Paired axial CT (left) and PSMA PET (right), 18F-PSMA tracer. Acquired on Siemens Biograph mCT Flow 20. PET matrix 200×200, 4.1 mm in-plane voxel size.
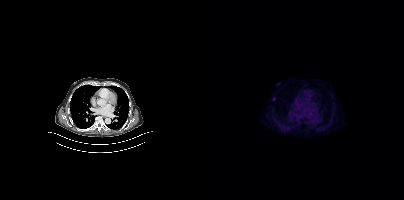
Coordinates are pixels of the whole 404×200 image, on the PET (right) panel. Small PSMA-avid focus (2 to 4 PET voxels across) near (center x, center y): (274, 99).